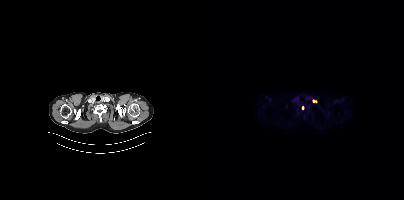
Findings: Coordinates are pixels of the whole 404×200 image, on the PET (right) panel. Small PSMA-avid foci (2 to 4 PET voxels across) near (center x, center y): (314, 100) | (302, 107).
Technique: Paired axial CT (left) and PSMA PET (right), 18F-PSMA tracer. acquired on Siemens Biograph mCT Flow 20. slice 360 of 421. PET matrix 200×200, 4.1 mm in-plane voxel size.